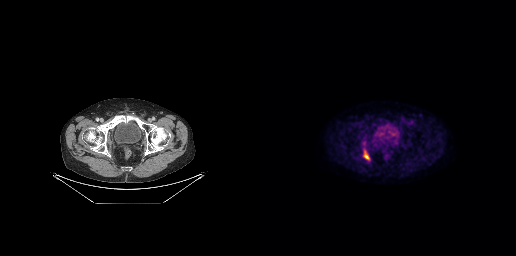
{"modality":"PSMA PET/CT","view":"axial","tracer":"[18F]PSMA-1007","image_size":[516,256],"boxes_on":"pet_panel","coord_format":"x0,y0,x1,y1","lesion_bboxes":[[363,150,369,160]]}